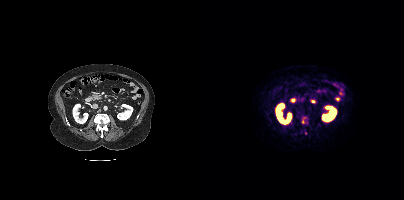
Coordinates are pixels of the whole 404×200 image, on the PET (right) panel. (showing 1 of 2 foci) Small PSMA-avid focus (2 to 4 PET voxels across) near (center x, center y): (303, 121). Two-panel axial: CT | PSMA PET, [68Ga]Ga-PSMA-11 tracer.